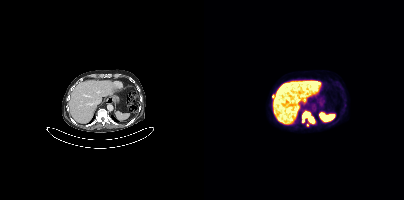
Coordinates are pixels of the whole 404×200 image, on the PET (right) panel. PSMA-avid tumor lesion bounding box (x0,y0,x1,y1): [302,111,315,123]. Small PSMA-avid foci (2 to 4 PET voxels across) near (center x, center y): (273, 96), (307, 124).